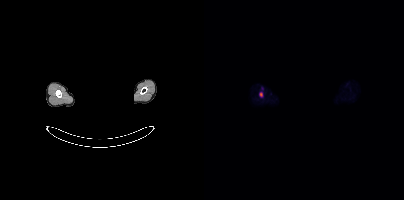
modality: PSMA PET/CT | tracer: 18F-PSMA | view: axial | PET matrix: 200×200 | deidentification: head region blanked (face removed)
Coordinates are pixels of the whole 404×200 image, on the PET (right) panel. (showing 1 of 2 foci) PSMA-avid tumor lesion bounding box (x0, y0)-(x1, y1): (259, 92)-(263, 97).